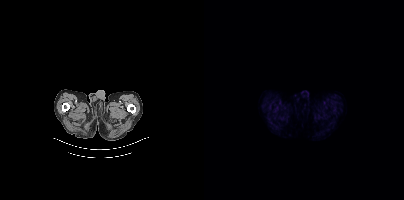
Findings: This slice has no annotated PSMA-avid lesion.
- Paired axial CT (left) and PSMA PET (right), 18F-PSMA tracer